Paired axial CT (left) and PSMA PET (right), 18F-PSMA tracer. Slice position z = -499 mm.
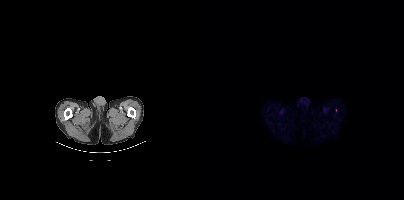
Only PSMA-avid lesion pieces thinner than 2 PET voxels on this slice (not listed).